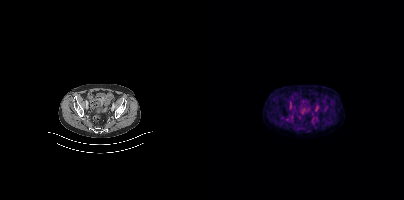
modality: PSMA PET/CT | tracer: 18F-PSMA | view: axial
No tumor lesions annotated on this slice.